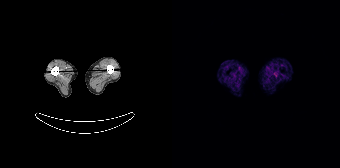
This slice has no annotated PSMA-avid lesion.
modality: PSMA PET/CT | tracer: 68Ga-PSMA | view: axial | PET matrix: 168×168